Left: CT. Right: PSMA PET, same axial level, [18F]PSMA-1007 tracer.
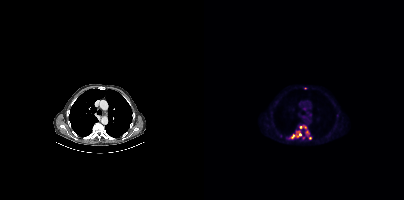
Coordinates are pixels of the whole 404×200 image, on the PET (right) panel. PSMA-avid tumor lesion bounding boxes (partial; 2 more foci not listed):
| # | x0 | y0 | x1 | y1 |
|---|---|---|---|---|
| 1 | 291 | 134 | 294 | 138 |
| 2 | 297 | 131 | 300 | 135 |
Small PSMA-avid foci (2 to 4 PET voxels across) near (center x, center y): (307, 132); (304, 126); (300, 127); (296, 135); (303, 137); (310, 137).